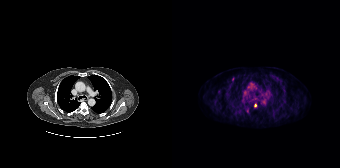
Coordinates are pixels of the whole 340×168 image, on the PET (right) panel. (showing 1 of 2 foci) Small PSMA-avid focus (2 to 4 PET voxels across) near (center x, center y): (255, 105). Left: CT. Right: PSMA PET, same axial level, 18F-PSMA tracer. Acquired on Siemens Biograph 64-4R TruePoint. Slice 144 of 195. PET matrix 168×168, 4.1 mm in-plane voxel size.